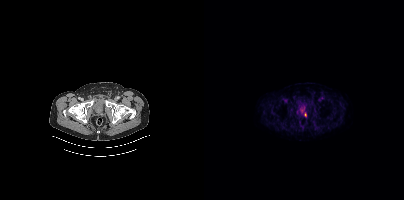
Findings: Coordinates are pixels of the whole 404×200 image, on the PET (right) panel. Small PSMA-avid focus (2 to 4 PET voxels across) near (center x, center y): (305, 114).
Technique: Two-panel axial: CT | PSMA PET, 18F-PSMA tracer. acquired on Siemens Biograph mCT Flow 20. slice position z = -900 mm.